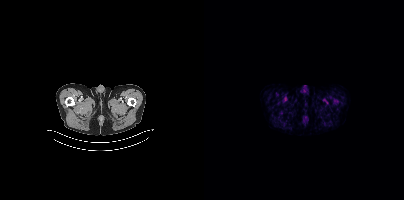
Coordinates are pixels of the whole 404×200 image, on the PET (right) panel. (showing 1 of 2 foci) Small PSMA-avid focus (2 to 4 PET voxels across) near (center x, center y): (334, 100).